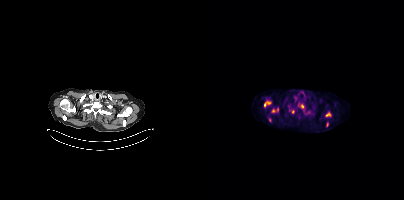
modality: PSMA PET/CT | tracer: 18F-PSMA | view: axial | PET matrix: 200×200
Coordinates are pixels of the whole 404×200 image, on the PET (right) panel. (showing 7 of 8 foci) PSMA-avid tumor lesion bounding boxes (x1, y1, x2, y2): x1=264 y1=101 x2=270 y2=106 / x1=325 y1=112 x2=331 y2=116 / x1=301 y1=104 x2=303 y2=108. Small PSMA-avid foci (2 to 4 PET voxels across) near (center x, center y): (272, 110) / (293, 111) / (327, 124) / (277, 109).